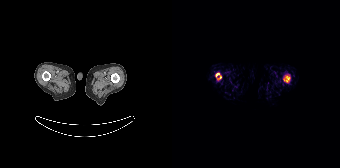
{"modality":"PSMA PET/CT","view":"axial","tracer":"[18F]PSMA-1007","image_size":[340,168],"boxes_on":"pet_panel","coord_format":"x0,y0,x1,y1","lesion_bboxes":[[283,75,290,82],[215,73,221,79]]}